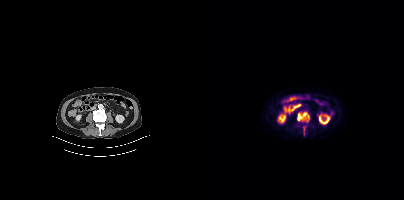
- Paired axial CT (left) and PSMA PET (right), [18F]PSMA-1007 tracer
- acquired on Siemens Biograph mCT Flow 20
- slice position z = -652 mm
Findings: Coordinates are pixels of the whole 404×200 image, on the PET (right) panel. PSMA-avid tumor lesion bounding box (x0,y0,x1,y1): [297,112,309,122].